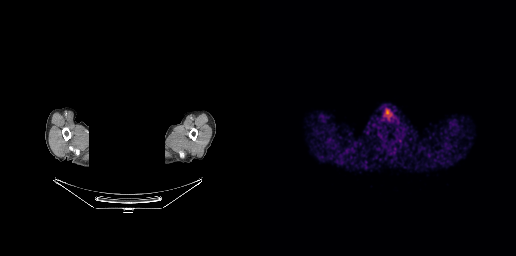
Privacy masking over the head, with the pixels inside a rectangle set to black. Paired axial CT (left) and PSMA PET (right), [68Ga]Ga-PSMA-11 tracer. No tumor lesions annotated on this slice.